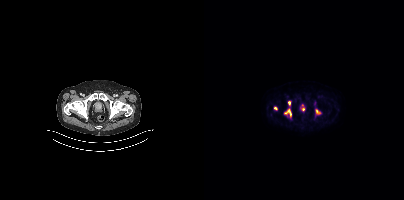
Coordinates are pixels of the whole 404×200 image, on the PET (right) panel. (showing 5 of 6 foci) PSMA-avid tumor lesion bounding boxes (x0,y0,x1,y1): [284,109,291,116]; [315,109,321,114]; [288,101,290,105]. Small PSMA-avid foci (2 to 4 PET voxels across) near (center x, center y): (275, 108); (303, 109).